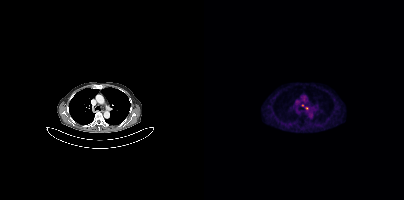
Two-panel axial: CT | PSMA PET, 18F-PSMA tracer. Acquired on Siemens Biograph mCT Flow 20. Slice position z = -498 mm. PET matrix 200×200, 4.1 mm in-plane voxel size. Coordinates are pixels of the whole 404×200 image, on the PET (right) panel. Small PSMA-avid foci (2 to 4 PET voxels across) near (center x, center y): (307, 108); (302, 105).